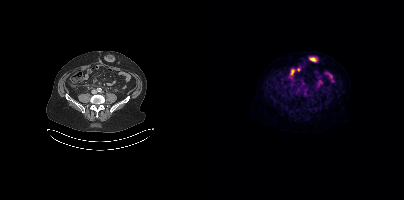
{"modality":"PSMA PET/CT","view":"axial","tracer":"[18F]PSMA-1007","image_size":[404,200],"boxes_on":"pet_panel","coord_format":"x0,y0,x1,y1","lesion_bboxes":[[303,90,307,95]]}